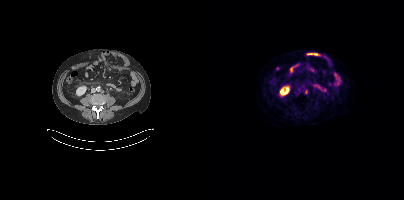
Paired axial CT (left) and PSMA PET (right), 18F-PSMA tracer. Acquired on Siemens Biograph mCT Flow 20. Coordinates are pixels of the whole 404×200 image, on the PET (right) panel. PSMA-avid tumor lesion bounding box (x0,y0,x1,y1): [304,89,307,93].